- Left: CT. Right: PSMA PET, same axial level, 18F tracer
- acquired on Siemens Biograph mCT Flow 20
- PET matrix 200×200, 4.1 mm in-plane voxel size
- facial anatomy redacted by setting a rectangular region of the head to black
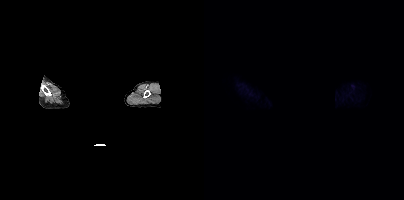
Findings: This slice has no annotated PSMA-avid lesion.